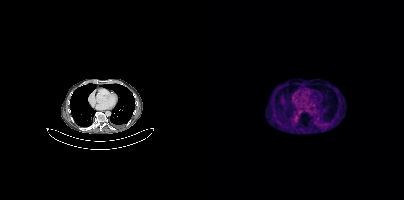
No tumor lesions annotated on this slice.